Left: CT. Right: PSMA PET, same axial level, [18F]PSMA-1007 tracer. Acquired on Siemens Biograph mCT Flow 20.
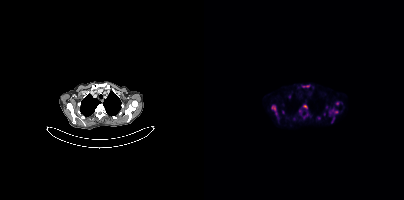
Coordinates are pixels of the whole 404×200 image, on the PET (right) panel. (showing 8 of 13 foci) PSMA-avid tumor lesion bounding boxes (x1, y1, x2, y2): x1=271 y1=105 x2=277 y2=114 | x1=329 y1=109 x2=338 y2=113 | x1=303 y1=105 x2=307 y2=108. Small PSMA-avid foci (2 to 4 PET voxels across) near (center x, center y): (337, 103) | (305, 85) | (299, 110) | (318, 117) | (333, 118).